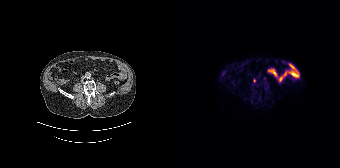
Coordinates are pixels of the whole 340×168 image, on the PET (right) panel. (showing 1 of 2 foci) Small PSMA-avid focus (2 to 4 PET voxels across) near (center x, center y): (254, 80). Paired axial CT (left) and PSMA PET (right), [18F]PSMA-1007 tracer. Acquired on Siemens Biograph 64-4R TruePoint. Slice position z = -1092 mm. PET matrix 168×168, 4.1 mm in-plane voxel size.